Technique: Left: CT. Right: PSMA PET, same axial level, [18F]PSMA-1007 tracer. slice position z = -318 mm.
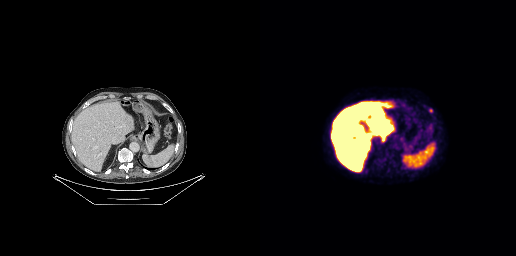
Findings: Coordinates are pixels of the whole 516×256 image, on the PET (right) panel. Small PSMA-avid focus (2 to 4 PET voxels across) near (center x, center y): (430, 110).